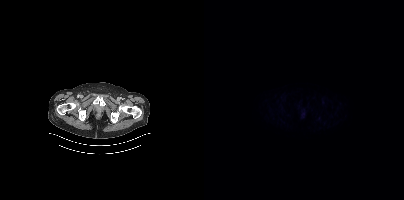
- Left: CT. Right: PSMA PET, same axial level, 18F tracer
- slice position z = -1008 mm
- PET matrix 200×200, 4.1 mm in-plane voxel size
Findings: This slice has no annotated PSMA-avid lesion.